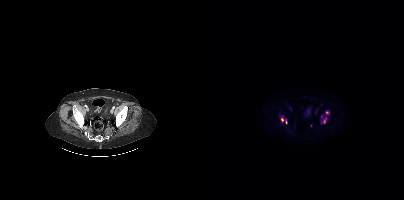
modality: PSMA PET/CT | tracer: [18F]PSMA-1007 | view: axial
Coordinates are pixels of the whole 404×200 image, on the PET (right) panel. (showing 4 of 5 foci) PSMA-avid tumor lesion bounding box (x1, y1, x2, y2): x1=323 y1=117 x2=326 y2=123. Small PSMA-avid foci (2 to 4 PET voxels across) near (center x, center y): (327, 112) / (282, 119) / (321, 116).